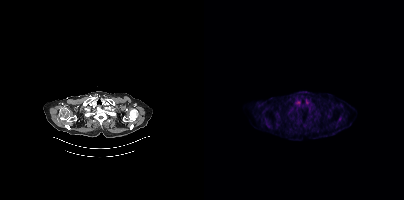
modality: PSMA PET/CT | tracer: 18F-PSMA | view: axial
No tumor lesions annotated on this slice.